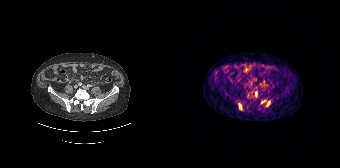
{"modality":"PSMA PET/CT","view":"axial","tracer":"[68Ga]Ga-PSMA-11","image_size":[340,168],"boxes_on":"pet_panel","coord_format":"x0,y0,x1,y1","partial":true,"lesion_bboxes":[[239,103,241,109],[267,101,269,105]]}